- Two-panel axial: CT | PSMA PET, 68Ga-PSMA tracer
- slice 124 of 195
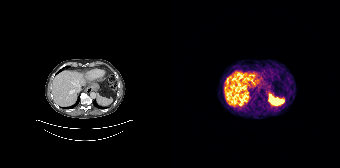
Findings: Negative for PSMA-avid disease on this slice.